Technique: Two-panel axial: CT | PSMA PET, 18F tracer. slice position z = -200 mm.
Note: De-identified by setting a box covering the face to black before release.
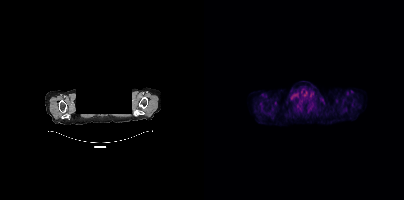
Findings: No PSMA-avid tumor lesions on this slice.